Paired axial CT (left) and PSMA PET (right), [18F]PSMA-1007 tracer. Slice 227 of 299.
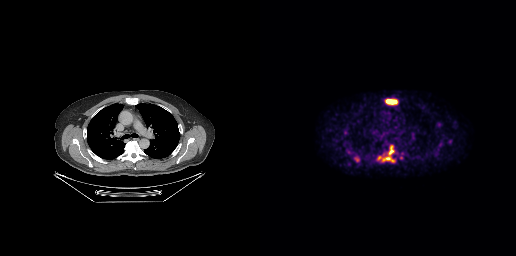
Coordinates are pixels of the whole 516×256 image, on the PET (right) panel. PSMA-avid tumor lesion bounding boxes (partial; 1 more focus not listed):
| # | x0 | y0 | x1 | y1 |
|---|---|---|---|---|
| 1 | 382 | 145 | 394 | 162 |
| 2 | 385 | 99 | 397 | 104 |
| 3 | 354 | 157 | 359 | 161 |
Small PSMA-avid focus (2 to 4 PET voxels across) near (center x, center y): (379, 157).